Two-panel axial: CT | PSMA PET, 18F-PSMA tracer. Acquired on Siemens Biograph mCT Flow 20. Slice position z = -1010 mm.
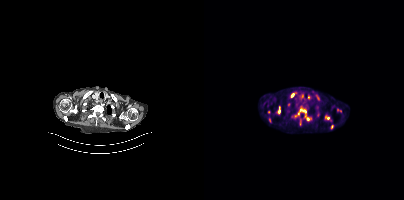
Coordinates are pixels of the whole 404×200 image, on the PET (right) panel. (showing 7 of 8 foci) PSMA-avid tumor lesion bounding boxes (x0, y0)-(x1, y1): (294, 106)-(311, 121) / (269, 119)-(271, 123). Small PSMA-avid foci (2 to 4 PET voxels across) near (center x, center y): (292, 94) / (288, 104) / (268, 112) / (308, 97) / (277, 112).